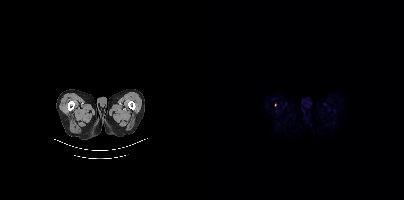
{"modality":"PSMA PET/CT","view":"axial","tracer":"18F-PSMA","image_size":[404,200],"boxes_on":"pet_panel","coord_format":"x0,y0,x1,y1","lesion_bboxes":[],"small_foci_centers":[[275,105]]}